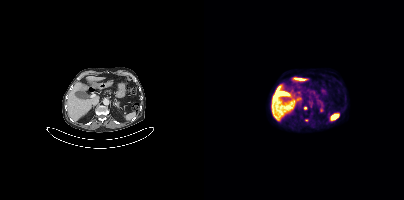
Coordinates are pixels of the whole 404×200 image, on the PET (right) panel. (showing 1 of 2 foci) Small PSMA-avid focus (2 to 4 PET voxels across) near (center x, center y): (305, 107). Paired axial CT (left) and PSMA PET (right), [18F]PSMA-1007 tracer. Acquired on Siemens Biograph mCT Flow 20. Slice 205 of 401. PET matrix 200×200, 4.1 mm in-plane voxel size.